- Two-panel axial: CT | PSMA PET, [18F]PSMA-1007 tracer
- slice position z = 320 mm
- PET matrix 200×200, 4.1 mm in-plane voxel size
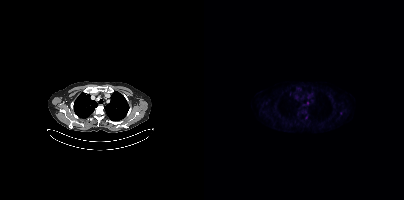
Findings: Coordinates are pixels of the whole 404×200 image, on the PET (right) panel. (showing 2 of 5 foci) PSMA-avid tumor lesion bounding box (x0, y0)-(x1, y1): (305, 115)-(307, 119). Small PSMA-avid focus (2 to 4 PET voxels across) near (center x, center y): (307, 102).